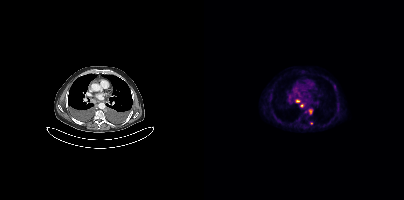
{"modality":"PSMA PET/CT","view":"axial","tracer":"18F","image_size":[404,200],"boxes_on":"pet_panel","coord_format":"x0,y0,x1,y1","partial":true,"lesion_bboxes":[[308,109,312,114]],"small_foci_centers":[[297,101],[302,105]]}